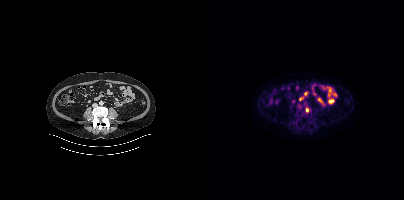
Coordinates are pixels of the whole 404×200 image, on the PET (right) panel. PSMA-avid tumor lesion bounding box (x0,y0,x1,y1): [306,108,308,112].